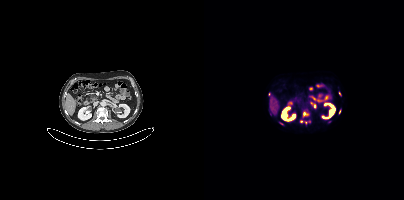
{"modality":"PSMA PET/CT","view":"axial","tracer":"[18F]PSMA-1007","image_size":[404,200],"boxes_on":"pet_panel","coord_format":"x0,y0,x1,y1","partial":true,"lesion_bboxes":[[304,112,308,115],[305,120,310,123]],"small_foci_centers":[[301,121],[339,111],[329,121],[281,123]]}